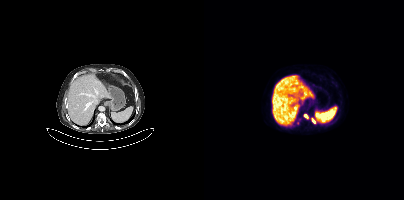
Coordinates are pixels of the whole 404×200 image, on the PET (right) panel. PSMA-avid tumor lesion bounding box (x0,y0,x1,y1): [312,118,315,123]. Small PSMA-avid foci (2 to 4 PET voxels across) near (center x, center y): (305, 115) (297, 123). Left: CT. Right: PSMA PET, same axial level, [18F]PSMA-1007 tracer.